Two-panel axial: CT | PSMA PET, 18F tracer.
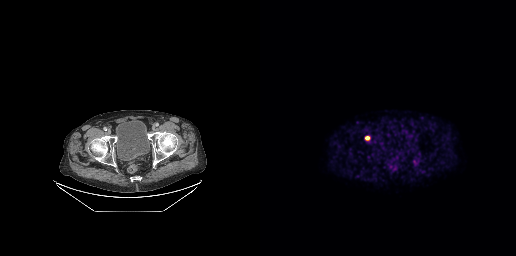
Coordinates are pixels of the whole 516×256 image, on the PET (right) panel. PSMA-avid tumor lesion bounding boxes:
| # | x0 | y0 | x1 | y1 |
|---|---|---|---|---|
| 1 | 365 | 136 | 369 | 139 |